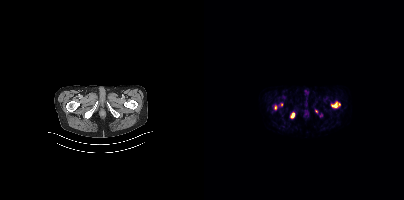
Coordinates are pixels of the whole 404×200 image, on the PET (right) panel. PSMA-avid tumor lesion bounding boxes:
| # | x0 | y0 | x1 | y1 |
|---|---|---|---|---|
| 1 | 331 | 102 | 337 | 107 |
| 2 | 291 | 113 | 294 | 117 |
Small PSMA-avid foci (2 to 4 PET voxels across) near (center x, center y): (316, 111); (339, 104); (275, 107).
Left: CT. Right: PSMA PET, same axial level, 18F tracer.